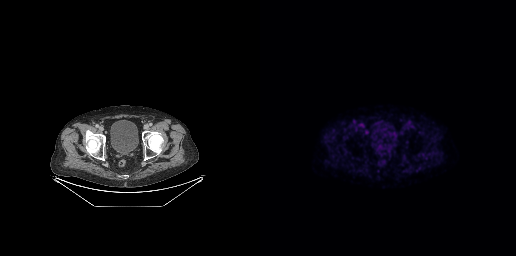
modality: PSMA PET/CT | tracer: 18F-PSMA | view: axial
No tumor lesions annotated on this slice.